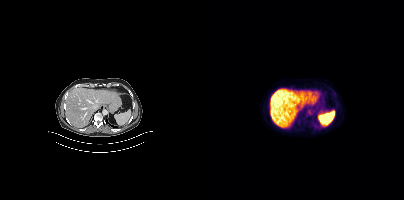
Findings: No PSMA-avid tumor lesions on this slice.
- Paired axial CT (left) and PSMA PET (right), 18F tracer
- PET matrix 200×200, 4.1 mm in-plane voxel size